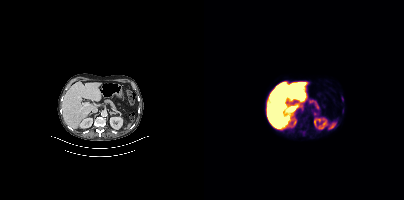
Coordinates are pixels of the whole 404×200 image, on the PET (right) panel. (showing 1 of 2 foci) PSMA-avid tumor lesion bounding box (x1, y1, x2, y2): x1=341 y1=96 x2=343 y2=102.